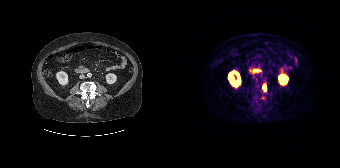
Coordinates are pixels of the whole 340×168 image, on the PET (right) panel. PSMA-avid tumor lesion bounding box (x1, y1, x2, y2): x1=262 y1=83 x2=266 y2=91.